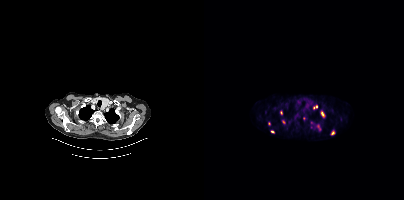
{"modality":"PSMA PET/CT","view":"axial","tracer":"[68Ga]Ga-PSMA-11","image_size":[404,200],"boxes_on":"pet_panel","coord_format":"x0,y0,x1,y1","partial":true,"lesion_bboxes":[[321,111,325,117],[317,125,321,130]],"small_foci_centers":[[283,121],[332,132],[315,106],[272,131],[281,112],[303,118],[268,123]]}